Technique: Left: CT. Right: PSMA PET, same axial level, 18F-PSMA tracer. acquired on Siemens Biograph mCT Flow 20.
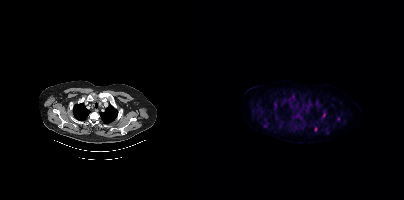
Findings: Coordinates are pixels of the whole 404×200 image, on the PET (right) panel. Small PSMA-avid foci (2 to 4 PET voxels across) near (center x, center y): (315, 129); (323, 115).